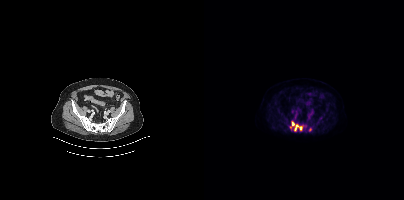
Coordinates are pixels of the whole 404×200 image, on the PET (right) panel. PSMA-avid tumor lesion bounding box (x0,y0,x1,y1): [290,121,303,131]. Small PSMA-avid focus (2 to 4 PET voxels across) near (center x, center y): (310, 129).